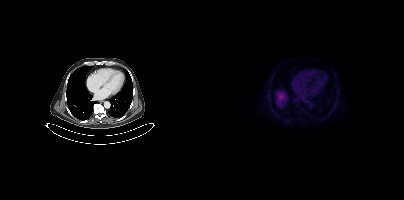
Negative for PSMA-avid disease on this slice. Two-panel axial: CT | PSMA PET, [18F]PSMA-1007 tracer.